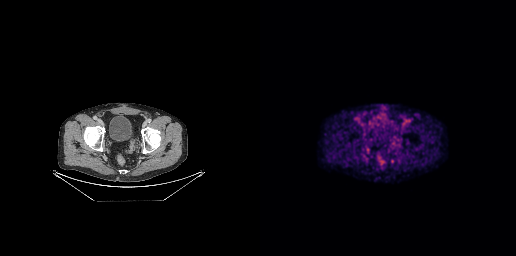
Coordinates are pixels of the whole 516×256 image, on the PET (right) panel. PSMA-avid tumor lesion bounding boxes:
| # | x0 | y0 | x1 | y1 |
|---|---|---|---|---|
| 1 | 391 | 159 | 394 | 163 |
Left: CT. Right: PSMA PET, same axial level, 18F-PSMA tracer.